Technique: Two-panel axial: CT | PSMA PET, [18F]PSMA-1007 tracer. acquired on Siemens Biograph mCT Flow 20.
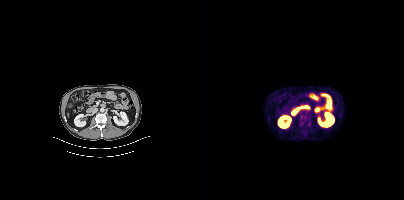
Findings: Coordinates are pixels of the whole 404×200 image, on the PET (right) panel. PSMA-avid tumor lesion bounding box (x0,y0,x1,y1): [299,116,311,127].